Left: CT. Right: PSMA PET, same axial level, 18F tracer. Slice 408 of 409. PET matrix 200×200, 4.1 mm in-plane voxel size. A rectangle over the head was blacked out to remove identifiable facial features.
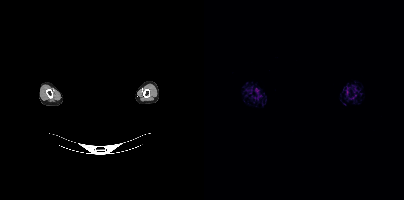
No tumor lesions annotated on this slice.